- Two-panel axial: CT | PSMA PET, 18F tracer
- slice position z = -983 mm
- PET matrix 200×200, 4.1 mm in-plane voxel size
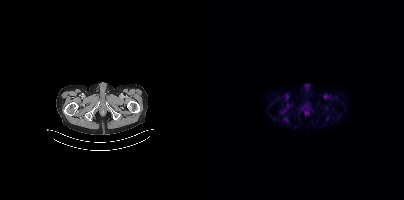
Findings: Negative for PSMA-avid disease on this slice.